Technique: Paired axial CT (left) and PSMA PET (right), 18F-PSMA tracer. slice position z = -599 mm.
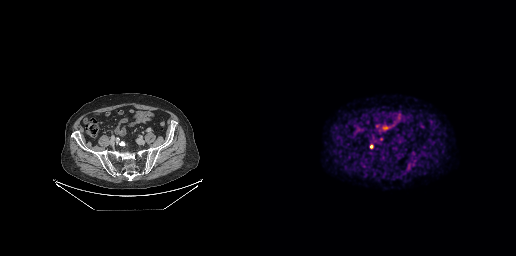
Findings: Coordinates are pixels of the whole 516×256 image, on the PET (right) panel. (showing 1 of 2 foci) Small PSMA-avid focus (2 to 4 PET voxels across) near (center x, center y): (371, 146).